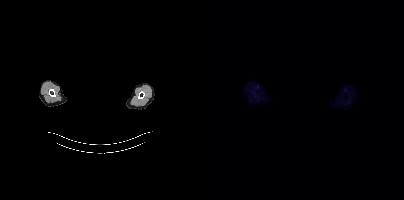
Paired axial CT (left) and PSMA PET (right), 18F-PSMA tracer. An anonymization step blacked out a rectangle over the head in this scan. This slice has no annotated PSMA-avid lesion.